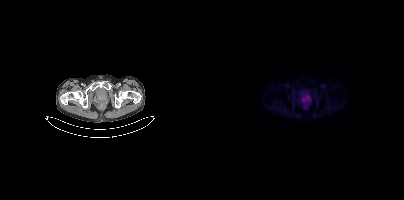
modality: PSMA PET/CT | tracer: [18F]PSMA-1007 | view: axial
Coordinates are pixels of the whole 404×200 image, on the PET (right) panel. PSMA-avid tumor lesion bounding boxes (x1, y1, x2, y2): x1=301 y1=98 x2=305 y2=101 / x1=306 y1=96 x2=310 y2=100.